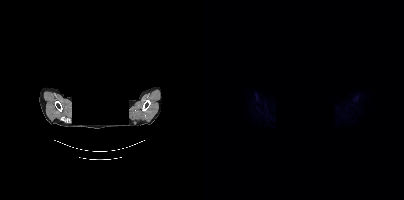
Findings: Negative for PSMA-avid disease on this slice.
Technique: Paired axial CT (left) and PSMA PET (right), 18F-PSMA tracer. acquired on Siemens Biograph mCT Flow 20. slice 353 of 405.
Note: De-identified by setting a box covering the face to black before release.